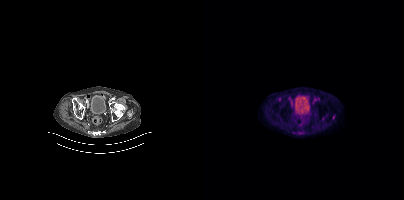
{"modality":"PSMA PET/CT","view":"axial","tracer":"18F","image_size":[404,200],"boxes_on":"pet_panel","coord_format":"x0,y0,x1,y1","lesion_bboxes":[[331,114,335,120],[313,99,316,103]]}